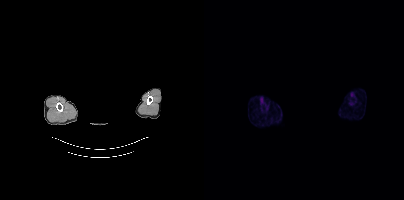
The face region was removed for patient privacy by blanking a rectangle over the head.
Negative for PSMA-avid disease on this slice.